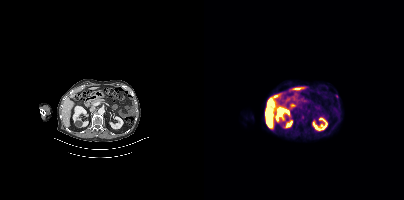
{"modality":"PSMA PET/CT","view":"axial","tracer":"[18F]PSMA-1007","image_size":[404,200],"boxes_on":"pet_panel","coord_format":"x0,y0,x1,y1","partial":true,"lesion_bboxes":[]}